- Paired axial CT (left) and PSMA PET (right), 18F tracer
- acquired on Siemens Biograph mCT Flow 20
- PET matrix 200×200, 4.1 mm in-plane voxel size
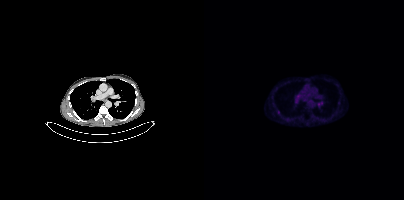
Findings: Coordinates are pixels of the whole 404×200 image, on the PET (right) panel. Small PSMA-avid foci (2 to 4 PET voxels across) near (center x, center y): (278, 111) / (298, 96) / (321, 103).